Two-panel axial: CT | PSMA PET, 18F-PSMA tracer. PET matrix 200×200, 4.1 mm in-plane voxel size.
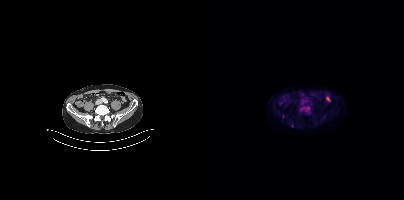
Coordinates are pixels of the whole 404×200 image, on the PET (right) panel. (showing 3 of 5 foci) Small PSMA-avid foci (2 to 4 PET voxels across) near (center x, center y): (308, 108) | (283, 116) | (292, 125).